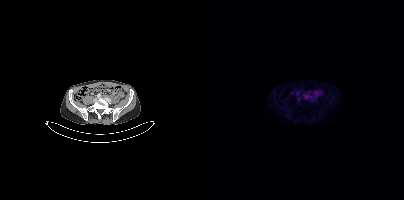
{"modality":"PSMA PET/CT","view":"axial","tracer":"[18F]PSMA-1007","image_size":[404,200],"boxes_on":"pet_panel","coord_format":"x0,y0,x1,y1","psma_avid_lesions":false}